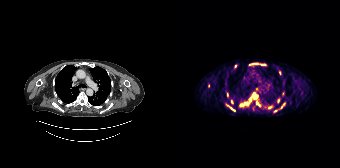
Technique: Left: CT. Right: PSMA PET, same axial level, 68Ga tracer. PET matrix 168×168, 4.1 mm in-plane voxel size.
Findings: Coordinates are pixels of the whole 340×168 image, on the PET (right) panel. (showing 14 of 17 foci) PSMA-avid tumor lesion bounding boxes (x0,y0,x1,y1): [239,92,257,106], [268,105,272,109], [227,105,234,111], [260,64,266,66], [256,102,260,106], [231,99,233,103], [227,93,228,97], [254,63,258,64]. Small PSMA-avid foci (2 to 4 PET voxels across) near (center x, center y): (235, 66), (279, 72), (278, 101), (281, 106), (283, 103), (275, 110).